modality: PSMA PET/CT | tracer: 18F-PSMA | view: axial | PET matrix: 200×200
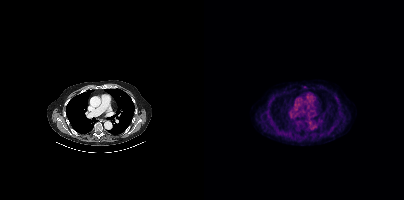
No PSMA-avid tumor lesions on this slice.